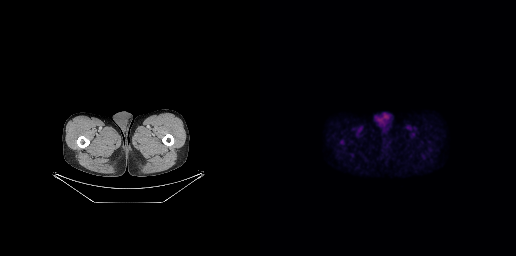
Coordinates are pixels of the whole 516×256 image, on the PET (right) panel. PSMA-avid tumor lesion bounding box (x0, y0)-(x1, y1): (339, 140)-(344, 145).